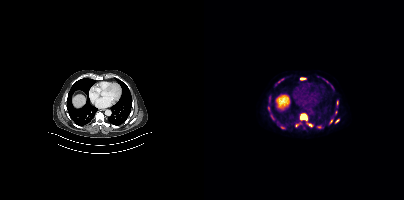
Coordinates are pixels of the whole 404×200 image, on the PET (right) panel. (showing 12 of 13 foci) PSMA-avid tumor lesion bounding boxes (x0, y0)-(x1, y1): (300, 114)-(307, 119) | (317, 125)-(321, 128) | (300, 78)-(305, 79). Small PSMA-avid foci (2 to 4 PET voxels across) near (center x, center y): (281, 127) | (337, 102) | (268, 107) | (336, 120) | (331, 121) | (310, 124) | (282, 79) | (296, 125) | (275, 84).